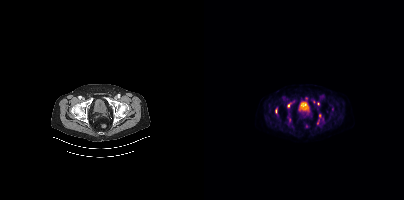
{"modality":"PSMA PET/CT","view":"axial","tracer":"[18F]PSMA-1007","image_size":[404,200],"boxes_on":"pet_panel","coord_format":"x0,y0,x1,y1","lesion_bboxes":[[287,101,294,107],[317,119,319,124],[304,97,307,101],[275,109,276,113]],"small_foci_centers":[[320,115],[289,119],[313,102],[318,103]]}